Paired axial CT (left) and PSMA PET (right), 18F tracer. PET matrix 200×200, 4.1 mm in-plane voxel size.
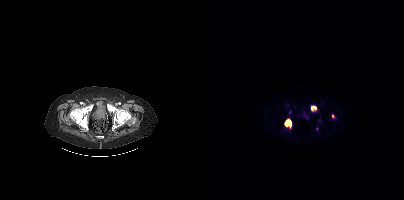
Coordinates are pixels of the whole 404×200 image, on the PET (right) panel. (showing 3 of 4 foci) PSMA-avid tumor lesion bounding boxes (x0,y0,x1,y1): [285,119,291,127] [311,106,316,111]. Small PSMA-avid focus (2 to 4 PET voxels across) near (center x, center y): (332, 116).